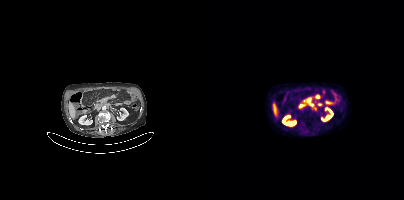
{"modality":"PSMA PET/CT","view":"axial","tracer":"18F-PSMA","image_size":[404,200],"boxes_on":"pet_panel","coord_format":"x0,y0,x1,y1","partial":true,"lesion_bboxes":[[303,97,311,103],[315,94,320,98]]}